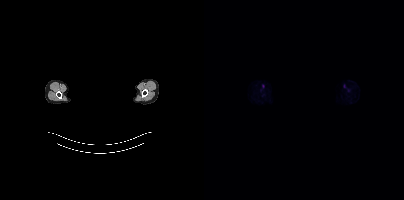
This slice has no annotated PSMA-avid lesion. Two-panel axial: CT | PSMA PET, 18F-PSMA tracer. Acquired on Siemens Biograph mCT Flow 20. Slice position z = -315 mm. The face region was removed for patient privacy by blanking a rectangle over the head.